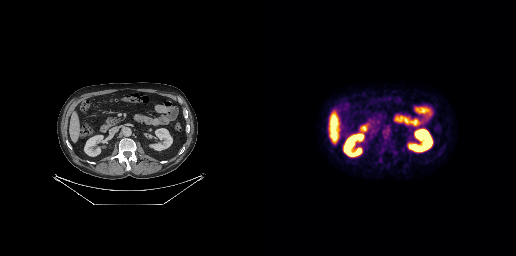
Negative for PSMA-avid disease on this slice.